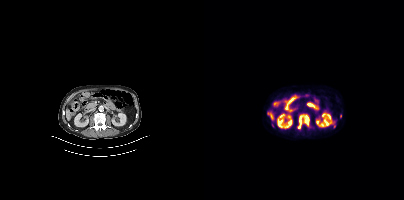
Paired axial CT (left) and PSMA PET (right), 18F tracer. Slice 230 of 466. PET matrix 200×200, 4.1 mm in-plane voxel size.
Coordinates are pixels of the whole 404×200 image, on the PET (right) panel. PSMA-avid tumor lesion bounding boxes:
| # | x0 | y0 | x1 | y1 |
|---|---|---|---|---|
| 1 | 297 | 113 | 309 | 129 |
Small PSMA-avid focus (2 to 4 PET voxels across) near (center x, center y): (340, 115).